modality: PSMA PET/CT | tracer: 18F-PSMA | view: axial
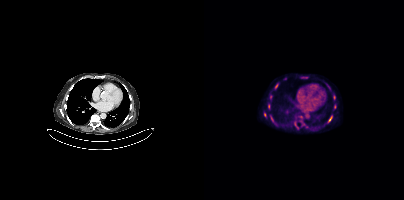
Coordinates are pixels of the whole 404×200 image, on the PET (right) panel. (showing 7 of 8 foci) PSMA-avid tumor lesion bounding boxes (x0,y0,x1,y1): [328,116,332,122], [275,84,278,88]. Small PSMA-avid foci (2 to 4 PET voxels across) near (center x, center y): (334, 97), (271, 96), (334, 106), (264, 115), (271, 118).